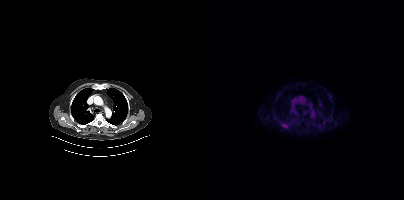
Two-panel axial: CT | PSMA PET, 18F-PSMA tracer. Acquired on Siemens Biograph mCT Flow 20. PET matrix 200×200, 4.1 mm in-plane voxel size. Coordinates are pixels of the whole 404×200 image, on the PET (right) panel. Small PSMA-avid focus (2 to 4 PET voxels across) near (center x, center y): (284, 125).